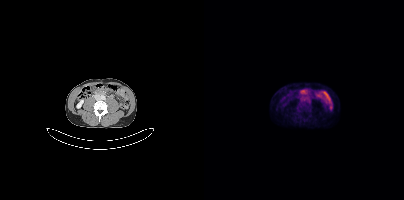
Two-panel axial: CT | PSMA PET, [18F]PSMA-1007 tracer. Acquired on Siemens Biograph mCT Flow 20. PET matrix 200×200, 4.1 mm in-plane voxel size. Coordinates are pixels of the whole 404×200 image, on the PET (right) panel. PSMA-avid tumor lesion bounding box (x0, y0)-(x1, y1): (299, 105)-(302, 109).